modality: PSMA PET/CT | tracer: 68Ga-PSMA | view: axial
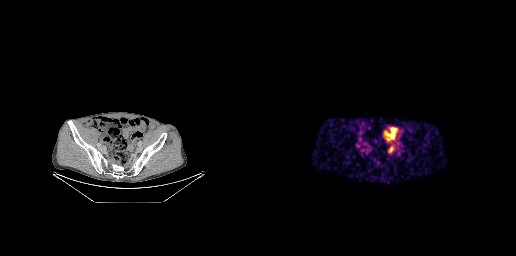
No PSMA-avid tumor lesions on this slice.